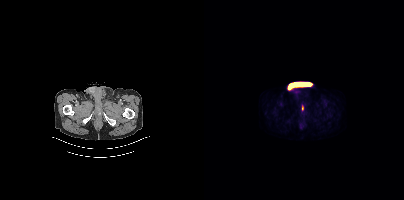
No PSMA-avid tumor lesions on this slice. Two-panel axial: CT | PSMA PET, [18F]PSMA-1007 tracer. Slice position z = -1590 mm. PET matrix 200×200, 4.1 mm in-plane voxel size.